Left: CT. Right: PSMA PET, same axial level, 18F-PSMA tracer. Slice 48 of 442. PET matrix 200×200, 4.1 mm in-plane voxel size.
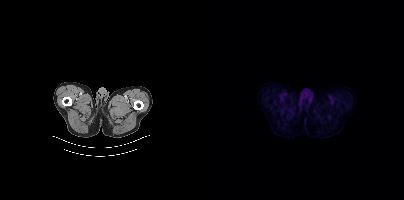
No tumor lesions annotated on this slice.